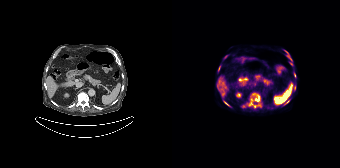
{"modality":"PSMA PET/CT","view":"axial","tracer":"18F","image_size":[340,168],"boxes_on":"pet_panel","coord_format":"x0,y0,x1,y1","lesion_bboxes":[[248,93,261,107],[223,100,230,106]],"small_foci_centers":[[219,67],[294,75],[287,101],[291,63],[290,59]]}